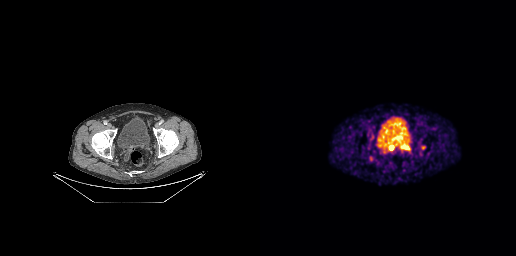
Paired axial CT (left) and PSMA PET (right), [68Ga]Ga-PSMA-11 tracer. PET matrix 256×256, 2.7 mm in-plane voxel size.
Coordinates are pixels of the whole 516×256 image, on the PET (right) panel. PSMA-avid tumor lesion bounding boxes:
| # | x0 | y0 | x1 | y1 |
|---|---|---|---|---|
| 1 | 401 | 144 | 409 | 150 |
| 2 | 389 | 145 | 393 | 150 |
Small PSMA-avid foci (2 to 4 PET voxels across) near (center x, center y): (372, 137); (384, 148).